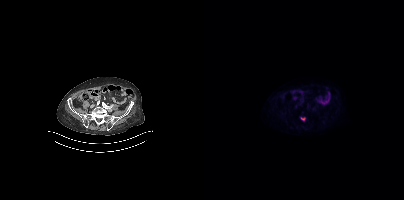
Technique: Left: CT. Right: PSMA PET, same axial level, [18F]PSMA-1007 tracer. acquired on Siemens Biograph mCT Flow 20. PET matrix 200×200, 4.1 mm in-plane voxel size.
Findings: Coordinates are pixels of the whole 404×200 image, on the PET (right) panel. PSMA-avid tumor lesion bounding box (x1, y1, x2, y2): x1=301 y1=117 x2=305 y2=120.